modality: PSMA PET/CT | tracer: 18F-PSMA | view: axial | PET matrix: 200×200 | deidentification: privacy mask over head
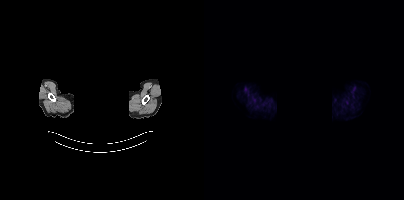
No PSMA-avid tumor lesions on this slice.